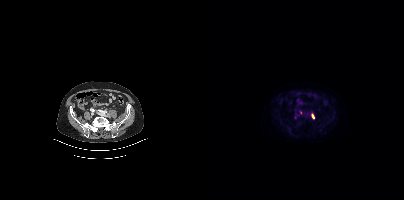
{"modality":"PSMA PET/CT","view":"axial","tracer":"18F-PSMA","image_size":[404,200],"boxes_on":"pet_panel","coord_format":"x0,y0,x1,y1","lesion_bboxes":[[311,114,314,118]],"small_foci_centers":[[295,117],[300,112]]}